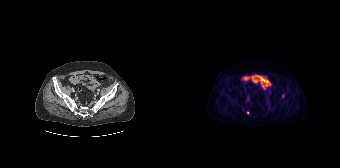
Coordinates are pixels of the whole 340×168 image, on the PET (right) panel. Small PSMA-avid foci (2 to 4 PET voxels across) near (center x, center y): (283, 95) (248, 112). Left: CT. Right: PSMA PET, same axial level, [18F]PSMA-1007 tracer. Acquired on Siemens Biograph 64-4R TruePoint.